Two-panel axial: CT | PSMA PET, [18F]PSMA-1007 tracer. PET matrix 200×200, 4.1 mm in-plane voxel size.
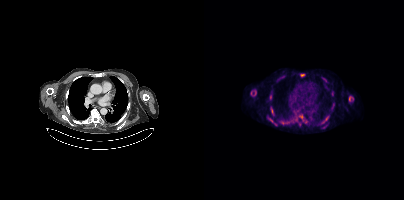
Coordinates are pixels of the whole 404×200 image, on the PET (right) panel. PSMA-avid tumor lesion bounding boxes:
| # | x0 | y0 | x1 | y1 |
|---|---|---|---|---|
| 1 | 270 | 107 | 273 | 114 |
| 2 | 323 | 116 | 328 | 122 |
| 3 | 269 | 118 | 273 | 122 |
Small PSMA-avid foci (2 to 4 PET voxels across) near (center x, center y): (351, 98); (302, 75); (270, 97); (301, 116); (251, 91); (275, 124).